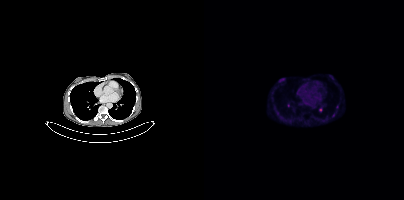
{"modality":"PSMA PET/CT","view":"axial","tracer":"18F","image_size":[404,200],"boxes_on":"pet_panel","coord_format":"x0,y0,x1,y1","partial":true,"lesion_bboxes":[],"small_foci_centers":[[337,106],[288,105],[333,115],[320,109]]}